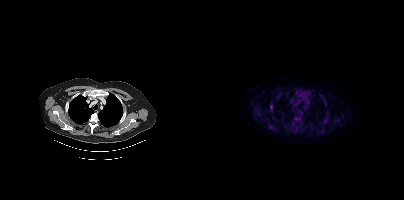
- Paired axial CT (left) and PSMA PET (right), [18F]PSMA-1007 tracer
- PET matrix 200×200, 4.1 mm in-plane voxel size
Findings: Coordinates are pixels of the whole 404×200 image, on the PET (right) panel. PSMA-avid tumor lesion bounding box (x1, y1, x2, y2): x1=270 y1=105 x2=272 y2=109.